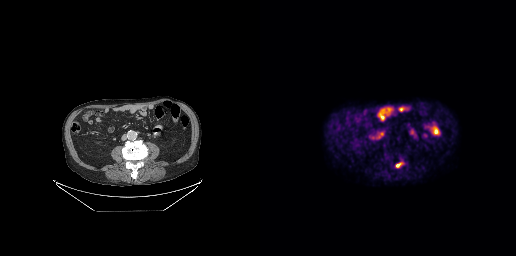
Coordinates are pixels of the whole 516×256 image, on the PET (right) panel. Small PSMA-avid focus (2 to 4 PET voxels across) near (center x, center y): (397, 165).
modality: PSMA PET/CT | tracer: [18F]PSMA-1007 | view: axial | PET matrix: 256×256